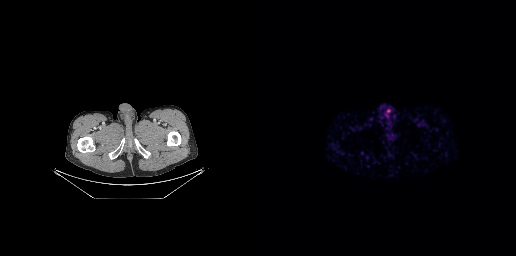
Technique: Two-panel axial: CT | PSMA PET, 68Ga tracer. PET matrix 256×256, 2.7 mm in-plane voxel size.
Findings: No tumor lesions annotated on this slice.